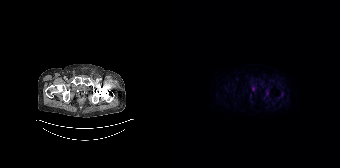
This slice has no annotated PSMA-avid lesion.